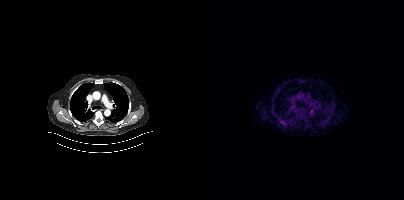
Coordinates are pixels of the whole 404×200 image, on the PET (right) panel. PSMA-avid tumor lesion bounding box (x0, y0)-(x1, y1): (282, 121)-(286, 125). Two-panel axial: CT | PSMA PET, 18F tracer. Slice position z = 158 mm. PET matrix 200×200, 4.1 mm in-plane voxel size.